Left: CT. Right: PSMA PET, same axial level, [68Ga]Ga-PSMA-11 tracer. Acquired on Siemens Biograph 64-4R TruePoint. PET matrix 168×168, 4.1 mm in-plane voxel size.
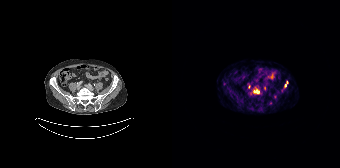
Coordinates are pixels of the whole 340×168 image, on the PET (right) panel. PSMA-avid tumor lesion bounding boxes (partial; 2 more foci not listed):
| # | x0 | y0 | x1 | y1 |
|---|---|---|---|---|
| 1 | 253 | 89 | 259 | 93 |
Small PSMA-avid foci (2 to 4 PET voxels across) near (center x, center y): (249, 86); (264, 88); (285, 85).